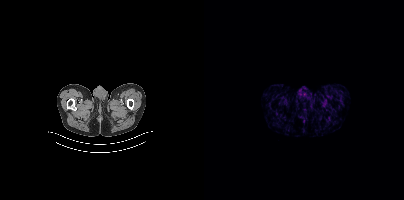
Left: CT. Right: PSMA PET, same axial level, [68Ga]Ga-PSMA-11 tracer. PET matrix 200×200, 4.1 mm in-plane voxel size. No tumor lesions annotated on this slice.